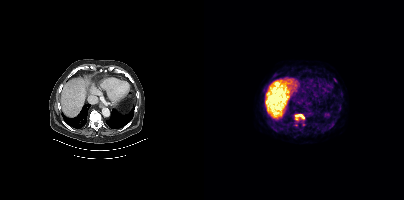
Findings: Coordinates are pixels of the whole 404×200 image, on the PET (right) panel. (showing 2 of 3 foci) PSMA-avid tumor lesion bounding boxes (x0, y0)-(x1, y1): (295, 114)-(304, 120); (333, 78)-(336, 82).
- Two-panel axial: CT | PSMA PET, [18F]PSMA-1007 tracer
- slice 277 of 454
- PET matrix 200×200, 4.1 mm in-plane voxel size